- Left: CT. Right: PSMA PET, same axial level, 18F-PSMA tracer
- slice position z = -371 mm
- PET matrix 256×256, 2.7 mm in-plane voxel size
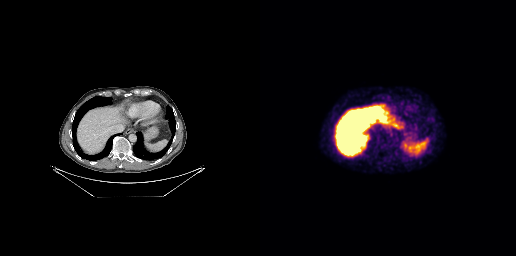
Findings: This slice has no annotated PSMA-avid lesion.